Left: CT. Right: PSMA PET, same axial level, [18F]PSMA-1007 tracer. Acquired on GE Discovery 690. Slice 250 of 299.
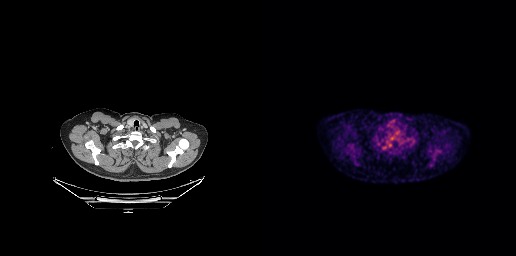
This slice has no annotated PSMA-avid lesion.